modality: PSMA PET/CT | tracer: [18F]PSMA-1007 | view: axial
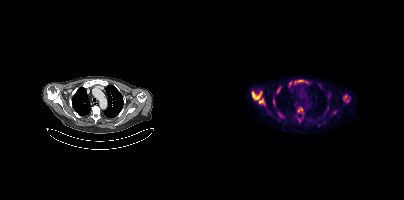
Coordinates are pixels of the whole 404×200 image, on the PET (right) panel. (showing 9 of 13 foci) PSMA-avid tumor lesion bounding boxes (x0, y0)-(x1, y1): (252, 92)-(261, 99) | (295, 80)-(307, 83) | (298, 107)-(302, 112) | (259, 99)-(263, 103) | (343, 95)-(346, 99). Small PSMA-avid foci (2 to 4 PET voxels across) near (center x, center y): (280, 86) | (277, 92) | (347, 100) | (274, 104).